Left: CT. Right: PSMA PET, same axial level, [68Ga]Ga-PSMA-11 tracer. Slice 2 of 189.
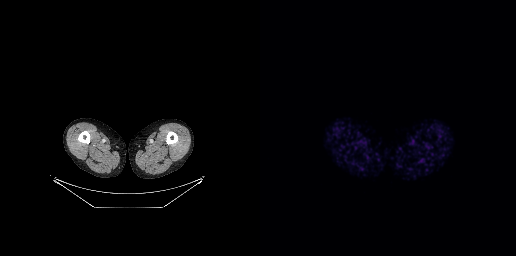
This slice has no annotated PSMA-avid lesion.